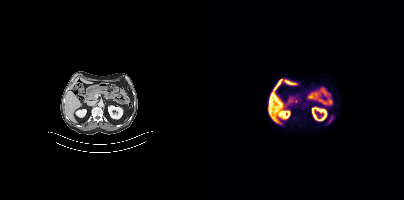
This slice has no annotated PSMA-avid lesion.